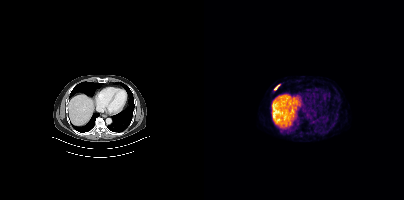
modality: PSMA PET/CT | tracer: 68Ga-PSMA | view: axial
Coordinates are pixels of the whole 404×200 image, on the PET (right) panel. PSMA-avid tumor lesion bounding box (x1, y1, x2, y2): x1=274 y1=85 x2=279 y2=89.